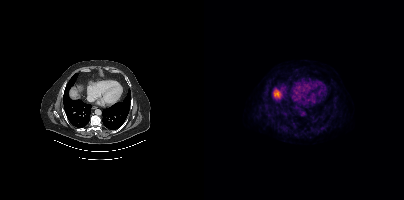
No PSMA-avid tumor lesions on this slice. Left: CT. Right: PSMA PET, same axial level, 18F tracer.